- Left: CT. Right: PSMA PET, same axial level, [18F]PSMA-1007 tracer
- acquired on Siemens Biograph mCT Flow 20
- slice position z = -202 mm
- PET matrix 200×200, 4.1 mm in-plane voxel size
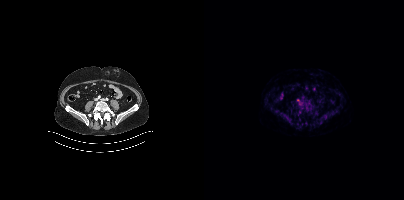
Findings: Only PSMA-avid lesion pieces thinner than 2 PET voxels on this slice (not listed).